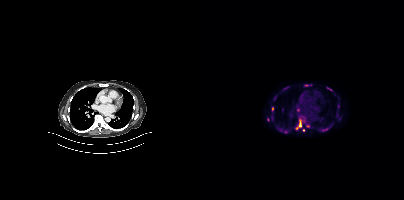
Left: CT. Right: PSMA PET, same axial level, 18F-PSMA tracer. Slice 272 of 413. PET matrix 200×200, 4.1 mm in-plane voxel size. Coordinates are pixels of the whole 404×200 image, on the PET (right) panel. (showing 7 of 11 foci) PSMA-avid tumor lesion bounding boxes (x0,y0,x1,y1): [295,120,301,129]; [322,127,329,131]; [327,87,331,90]. Small PSMA-avid foci (2 to 4 PET voxels across) near (center x, center y): (285, 132); (272, 108); (307, 126); (303, 129).